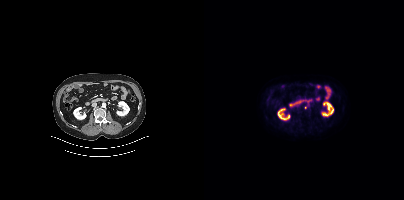
{"modality":"PSMA PET/CT","view":"axial","tracer":"18F-PSMA","image_size":[404,200],"boxes_on":"pet_panel","coord_format":"x0,y0,x1,y1","lesion_bboxes":[],"small_foci_centers":[[305,107]]}